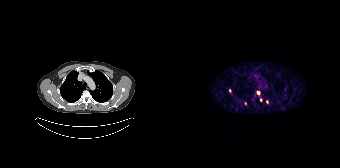
- Left: CT. Right: PSMA PET, same axial level, 68Ga-PSMA tracer
- slice 150 of 195
Findings: Coordinates are pixels of the whole 340×168 image, on the PET (right) panel. (showing 5 of 6 foci) Small PSMA-avid foci (2 to 4 PET voxels across) near (center x, center y): (258, 92), (230, 90), (245, 103), (260, 100), (266, 101).